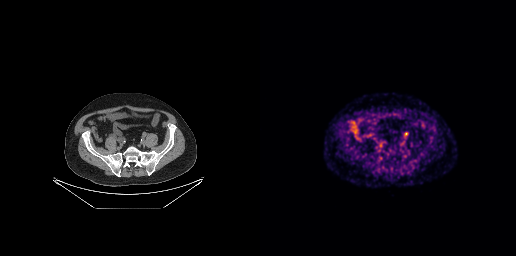
- Paired axial CT (left) and PSMA PET (right), 68Ga-PSMA tracer
Findings: This slice has no annotated PSMA-avid lesion.